Technique: Left: CT. Right: PSMA PET, same axial level, [18F]PSMA-1007 tracer. acquired on Siemens Biograph mCT Flow 20.
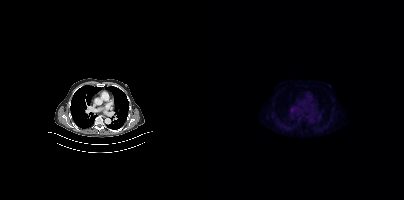
Findings: No tumor lesions annotated on this slice.